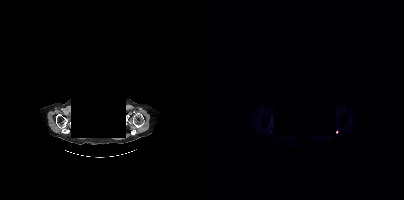
Left: CT. Right: PSMA PET, same axial level, 18F-PSMA tracer. De-identified by setting a box covering the face to black before release. Coordinates are pixels of the whole 404×200 image, on the PET (right) panel. Small PSMA-avid focus (2 to 4 PET voxels across) near (center x, center y): (336, 132).